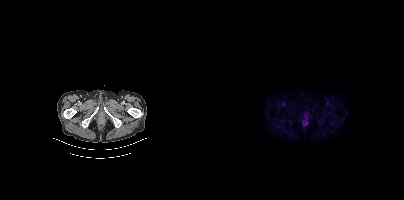
Negative for PSMA-avid disease on this slice. Two-panel axial: CT | PSMA PET, [18F]PSMA-1007 tracer. Acquired on Siemens Biograph mCT Flow 20. Slice position z = -1530 mm.